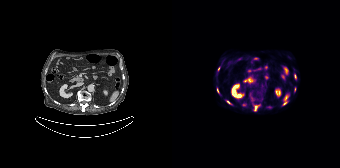
{"modality":"PSMA PET/CT","view":"axial","tracer":"18F","image_size":[340,168],"boxes_on":"pet_panel","coord_format":"x0,y0,x1,y1","partial":true,"lesion_bboxes":[[254,105,259,111],[226,100,231,104],[283,101,287,105],[294,74,296,78],[217,88,219,93]],"small_foci_centers":[[218,68],[243,104]]}